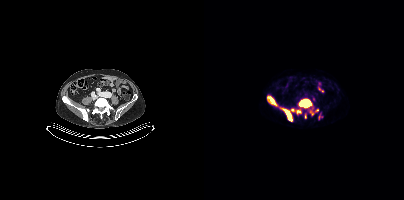
Left: CT. Right: PSMA PET, same axial level, 18F-PSMA tracer. PET matrix 200×200, 4.1 mm in-plane voxel size.
Coordinates are pixels of the whole 404×200 image, on the PET (right) panel. PSMA-avid tumor lesion bounding boxes (partial; 1 more focus not listed):
| # | x0 | y0 | x1 | y1 |
|---|---|---|---|---|
| 1 | 299 | 99 | 311 | 107 |
| 2 | 281 | 108 | 292 | 121 |
| 3 | 268 | 97 | 275 | 104 |
Small PSMA-avid foci (2 to 4 PET voxels across) near (center x, center y): (298, 111); (311, 113); (305, 116); (292, 109); (317, 109).